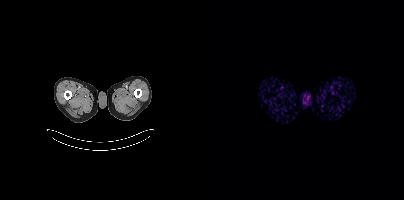
{"modality":"PSMA PET/CT","view":"axial","tracer":"68Ga-PSMA","image_size":[404,200],"boxes_on":"pet_panel","coord_format":"x0,y0,x1,y1","psma_avid_lesions":false}